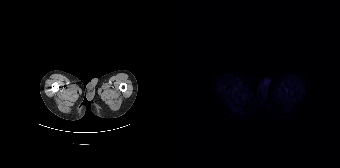
- Left: CT. Right: PSMA PET, same axial level, [18F]PSMA-1007 tracer
- slice 17 of 165
- PET matrix 168×168, 4.1 mm in-plane voxel size
Findings: This slice has no annotated PSMA-avid lesion.